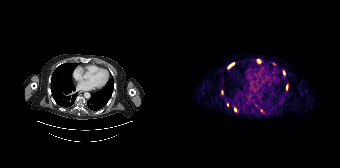
Findings: Coordinates are pixels of the whole 340×168 image, on the PET (right) panel. (showing 6 of 7 foci) PSMA-avid tumor lesion bounding boxes (x1, y1, x2, y2): x1=228 y1=63 x2=234 y2=67 | x1=286 y1=85 x2=287 y2=89. Small PSMA-avid foci (2 to 4 PET voxels across) near (center x, center y): (258, 60) | (227, 104) | (283, 73) | (235, 109).
Technique: Two-panel axial: CT | PSMA PET, 68Ga-PSMA tracer. slice position z = -406 mm.